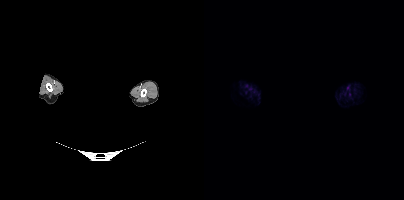
Technique: Left: CT. Right: PSMA PET, same axial level, 18F-PSMA tracer. acquired on Siemens Biograph mCT Flow 20. slice position z = -763 mm. PET matrix 200×200, 4.1 mm in-plane voxel size.
Note: The head region is masked for de-identification.
Findings: No PSMA-avid tumor lesions on this slice.